Left: CT. Right: PSMA PET, same axial level, [18F]PSMA-1007 tracer. PET matrix 256×256, 2.7 mm in-plane voxel size. Face de-identified by blanking a block of the head.
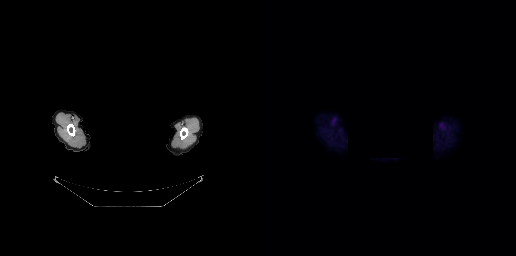
This slice has no annotated PSMA-avid lesion.